Left: CT. Right: PSMA PET, same axial level, 18F-PSMA tracer. Slice 33 of 356. PET matrix 200×200, 4.1 mm in-plane voxel size.
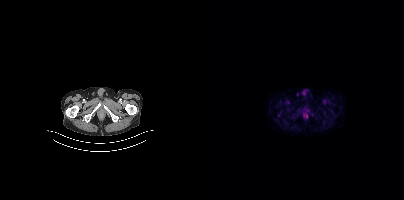
Negative for PSMA-avid disease on this slice.